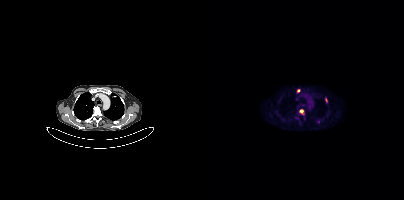
Coordinates are pixels of the whole 404×200 image, on the PET (right) panel. PSMA-avid tumor lesion bounding boxes:
| # | x0 | y0 | x1 | y1 |
|---|---|---|---|---|
| 1 | 299 | 110 | 304 | 114 |
| 2 | 325 | 97 | 327 | 102 |
Small PSMA-avid foci (2 to 4 PET voxels across) near (center x, center y): (298, 90); (318, 121).
Left: CT. Right: PSMA PET, same axial level, [18F]PSMA-1007 tracer. Acquired on Siemens Biograph mCT Flow 20. PET matrix 200×200, 4.1 mm in-plane voxel size.